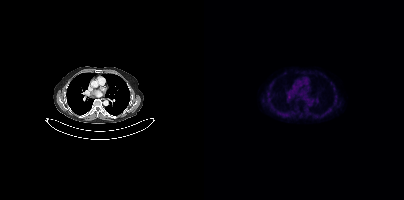
Findings: No tumor lesions annotated on this slice.
- Two-panel axial: CT | PSMA PET, 18F tracer
- acquired on Siemens Biograph mCT Flow 20
- PET matrix 200×200, 4.1 mm in-plane voxel size